- Left: CT. Right: PSMA PET, same axial level, 18F tracer
- PET matrix 200×200, 4.1 mm in-plane voxel size
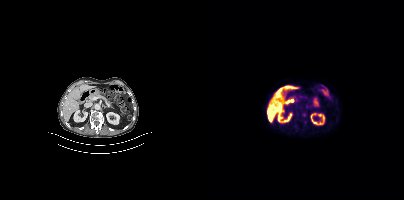
Findings: Only PSMA-avid lesion pieces thinner than 2 PET voxels on this slice (not listed).